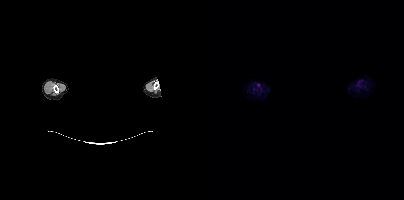
Technique: Paired axial CT (left) and PSMA PET (right), 18F-PSMA tracer. slice 413 of 429.
Note: Privacy masking over the head, with the pixels inside a rectangle set to black.
Findings: Negative for PSMA-avid disease on this slice.